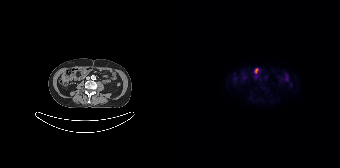
{"modality":"PSMA PET/CT","view":"axial","tracer":"[18F]PSMA-1007","image_size":[340,168],"boxes_on":"pet_panel","coord_format":"x0,y0,x1,y1","psma_avid_lesions":false}